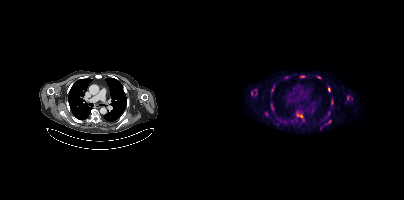
Coordinates are pixels of the whole 404×200 image, on the PET (right) panel. PSMA-avid tumor lesion bounding boxes (partial; 2 more foci not listed):
| # | x0 | y0 | x1 | y1 |
|---|---|---|---|---|
| 1 | 297 | 114 | 302 | 117 |
| 2 | 317 | 76 | 321 | 78 |
| 3 | 328 | 87 | 330 | 91 |
| 4 | 271 | 103 | 273 | 107 |
| 5 | 284 | 76 | 288 | 78 |
| 6 | 271 | 86 | 274 | 90 |
Small PSMA-avid foci (2 to 4 PET voxels across) near (center x, center y): (266, 113); (329, 121); (302, 76); (347, 97); (328, 113).
Two-panel axial: CT | PSMA PET, 18F tracer. Slice 299 of 401. PET matrix 200×200, 4.1 mm in-plane voxel size.